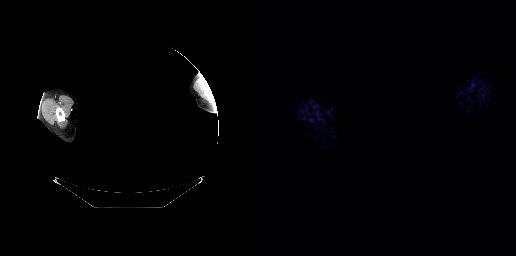
{"modality":"PSMA PET/CT","view":"axial","tracer":"[68Ga]Ga-PSMA-11","image_size":[516,256],"boxes_on":"pet_panel","coord_format":"x0,y0,x1,y1","psma_avid_lesions":false,"deidentification":"rectangular block over head set to black"}